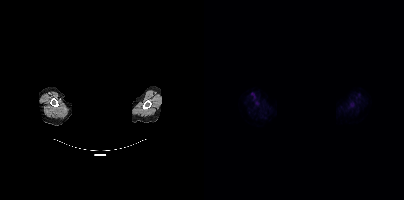
{"image_size":[404,200],"boxes_on":"pet_panel","coord_format":"x0,y0,x1,y1","lesion_bboxes":[],"small_foci_centers":[[350,105],[257,103]],"de-identification":"head region blacked out before release","modality":"PSMA PET/CT","view":"axial","tracer":"18F-PSMA"}